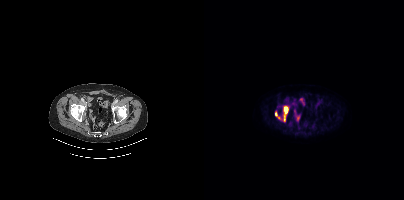
Coordinates are pixels of the whole 404×200 image, on the PET (right) panel. PSMA-avid tumor lesion bounding boxes:
| # | x0 | y0 | x1 | y1 |
|---|---|---|---|---|
| 1 | 284 | 107 | 287 | 120 |
Small PSMA-avid foci (2 to 4 PET voxels across) near (center x, center y): (276, 114); (278, 117).
Two-panel axial: CT | PSMA PET, 18F tracer. PET matrix 200×200, 4.1 mm in-plane voxel size.